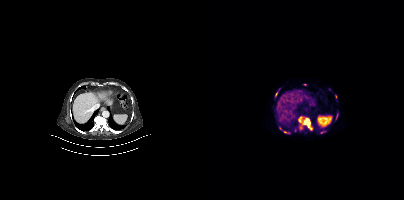
Left: CT. Right: PSMA PET, same axial level, 68Ga tracer.
Coordinates are pixels of the whole 404×200 image, on the PET (right) panel. PSMA-avid tumor lesion bounding boxes (partial; 1 more focus not listed):
| # | x0 | y0 | x1 | y1 |
|---|---|---|---|---|
| 1 | 298 | 116 | 312 | 130 |
| 2 | 336 | 113 | 338 | 117 |
| 3 | 321 | 131 | 325 | 133 |
Small PSMA-avid foci (2 to 4 PET voxels across) near (center x, center y): (285, 132); (276, 93); (305, 84); (279, 128); (275, 96).